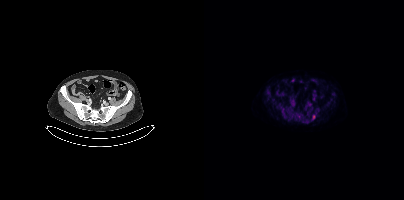
Two-panel axial: CT | PSMA PET, [18F]PSMA-1007 tracer.
Coordinates are pixels of the whole 404×200 image, on the PET (right) panel. PSMA-avid tumor lesion bounding boxes:
| # | x0 | y0 | x1 | y1 |
|---|---|---|---|---|
| 1 | 312 | 115 | 315 | 119 |